modality: PSMA PET/CT | tracer: 68Ga-PSMA | view: axial | PET matrix: 200×200
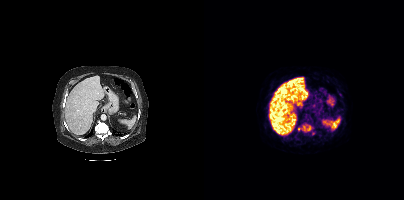
Coordinates are pixels of the whole 404×200 image, on the PET (right) panel. (showing 2 of 3 foci) PSMA-avid tumor lesion bounding box (x0,y0,x1,y1): [302,125,311,130]. Small PSMA-avid focus (2 to 4 PET voxels across) near (center x, center y): (299, 129).